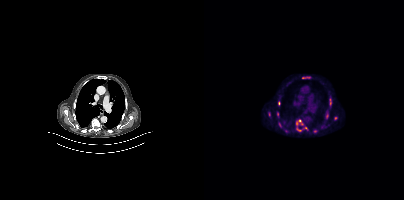
{"modality":"PSMA PET/CT","view":"axial","tracer":"18F","image_size":[404,200],"boxes_on":"pet_panel","coord_format":"x0,y0,x1,y1","partial":true,"lesion_bboxes":[[295,119,308,131],[268,112,270,117],[278,122,281,127],[326,112,328,117]],"small_foci_centers":[[279,103],[335,118],[303,77]]}